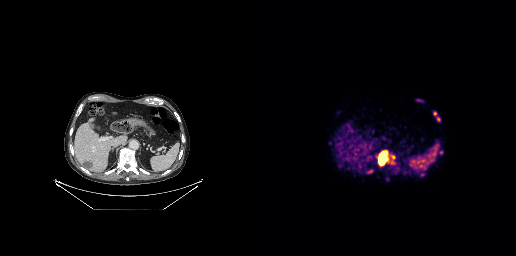
Coordinates are pixels of the whole 516×256 image, on the PET (right) panel. PSMA-avid tumor lesion bounding boxes (partial; 2 more foci not listed):
| # | x0 | y0 | x1 | y1 |
|---|---|---|---|---|
| 1 | 379 | 151 | 386 | 164 |
| 2 | 389 | 154 | 393 | 157 |
Small PSMA-avid focus (2 to 4 PET voxels across) near (center x, center y): (422, 174).
Left: CT. Right: PSMA PET, same axial level, 68Ga-PSMA tracer. Acquired on GE Discovery 690.